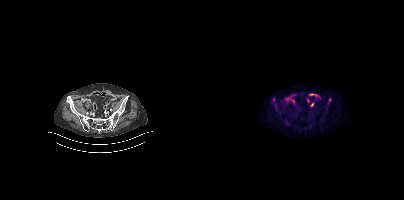
Technique: Left: CT. Right: PSMA PET, same axial level, 18F tracer. acquired on Siemens Biograph mCT Flow 20. slice position z = -1375 mm. PET matrix 200×200, 4.1 mm in-plane voxel size.
Findings: Coordinates are pixels of the whole 404×200 image, on the PET (right) panel. PSMA-avid tumor lesion bounding box (x0,y0,x1,y1): [274,105,277,109]. Small PSMA-avid foci (2 to 4 PET voxels across) near (center x, center y): (329, 99); (273, 99).